Paired axial CT (left) and PSMA PET (right), 18F tracer. Slice 119 of 299.
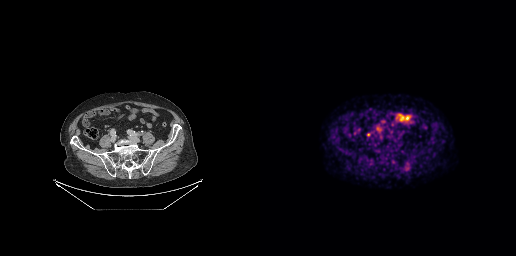
Coordinates are pixels of the whole 516×256 image, on the PET (right) panel. Small PSMA-avid focus (2 to 4 PET voxels across) near (center x, center y): (368, 134).